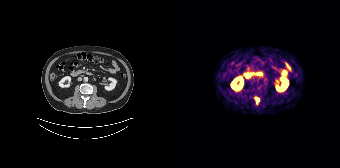
Findings: Coordinates are pixels of the whole 340×168 image, on the PET (right) panel. PSMA-avid tumor lesion bounding box (x0,y0,x1,y1): [255,97,259,103].
Technique: Paired axial CT (left) and PSMA PET (right), [68Ga]Ga-PSMA-11 tracer. slice 64 of 165.